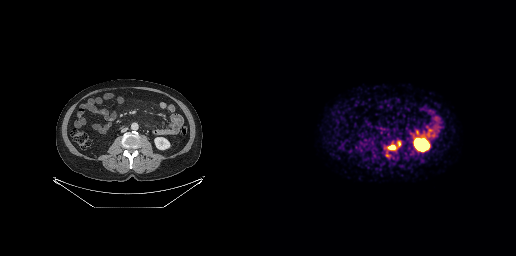
Findings: Coordinates are pixels of the whole 516×256 image, on the PET (right) panel. PSMA-avid tumor lesion bounding box (x1, y1, x2, y2): x1=389 y1=146 x2=394 y2=149.
- Two-panel axial: CT | PSMA PET, 68Ga-PSMA tracer
- PET matrix 256×256, 2.7 mm in-plane voxel size